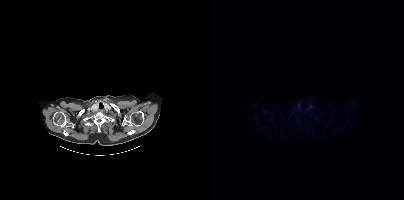
{"modality":"PSMA PET/CT","view":"axial","tracer":"18F","image_size":[404,200],"boxes_on":"pet_panel","coord_format":"x0,y0,x1,y1","psma_avid_lesions":false}